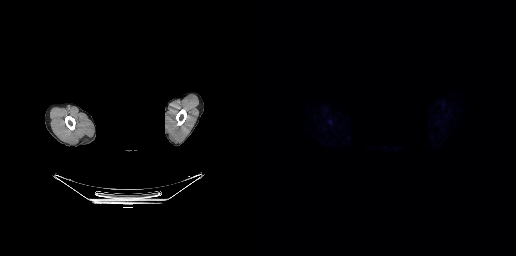
Negative for PSMA-avid disease on this slice.
A rectangle over the head was blacked out to remove identifiable facial features.